modality: PSMA PET/CT | tracer: [18F]PSMA-1007 | view: axial
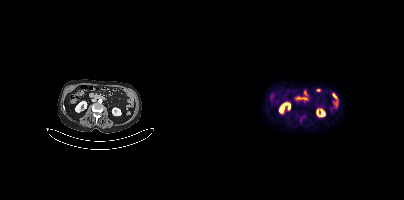
No tumor lesions annotated on this slice.